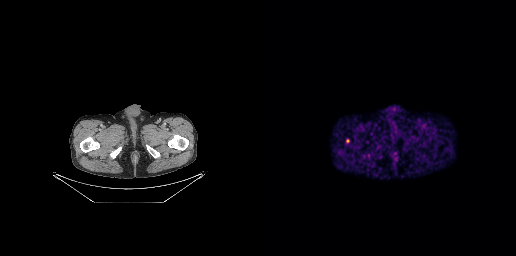
Technique: Left: CT. Right: PSMA PET, same axial level, [68Ga]Ga-PSMA-11 tracer. slice position z = -955 mm.
Findings: Coordinates are pixels of the whole 516×256 image, on the PET (right) panel. PSMA-avid tumor lesion bounding box (x1, y1, x2, y2): x1=346 y1=139 x2=349 y2=143.